Paired axial CT (left) and PSMA PET (right), 68Ga tracer. Slice position z = -898 mm.
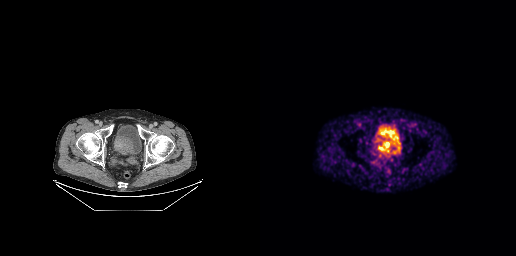
Coordinates are pixels of the whole 516×256 image, on the PET (right) panel. PSMA-avid tumor lesion bounding box (x0,y0,x1,y1): [379,147,383,149]. Small PSMA-avid focus (2 to 4 PET voxels across) near (center x, center y): (386, 145).